- Left: CT. Right: PSMA PET, same axial level, 18F-PSMA tracer
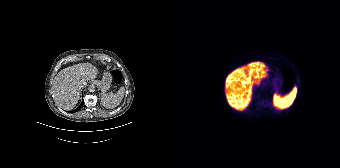
Findings: Negative for PSMA-avid disease on this slice.